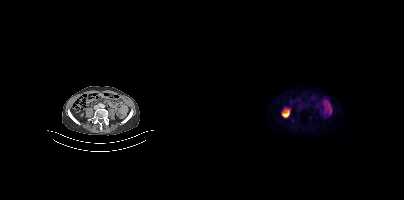
Paired axial CT (left) and PSMA PET (right), 18F tracer. Slice position z = 94 mm. Coordinates are pixels of the whole 404×200 image, on the PET (right) panel. Small PSMA-avid focus (2 to 4 PET voxels across) near (center x, center y): (292, 120).